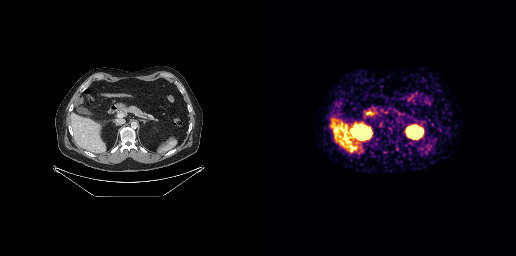
No tumor lesions annotated on this slice. Two-panel axial: CT | PSMA PET, 68Ga tracer.